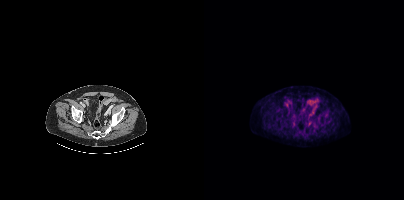
- Paired axial CT (left) and PSMA PET (right), 18F-PSMA tracer
- acquired on Siemens Biograph mCT Flow 20
Findings: Negative for PSMA-avid disease on this slice.